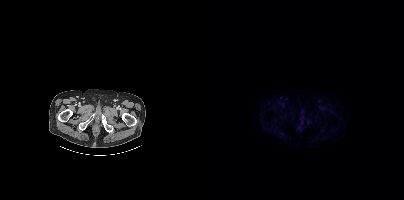
{"image_size":[404,200],"boxes_on":"pet_panel","coord_format":"x0,y0,x1,y1","psma_avid_lesions":false,"modality":"PSMA PET/CT","view":"axial","tracer":"18F-PSMA"}